Paired axial CT (left) and PSMA PET (right), [68Ga]Ga-PSMA-11 tracer. PET matrix 200×200, 4.1 mm in-plane voxel size.
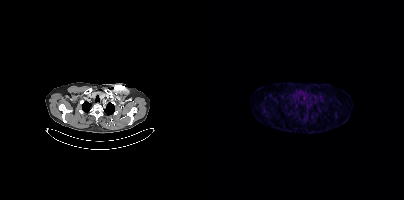
No tumor lesions annotated on this slice.